Technique: Two-panel axial: CT | PSMA PET, [18F]PSMA-1007 tracer. PET matrix 256×256, 2.7 mm in-plane voxel size.
Note: De-identified by setting a box covering the face to black before release.
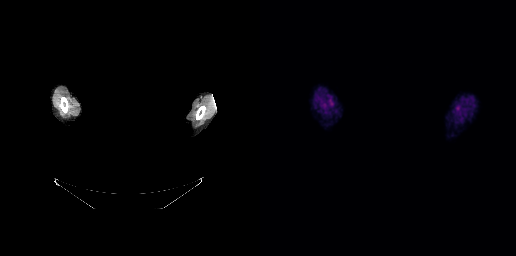
Findings: No PSMA-avid tumor lesions on this slice.